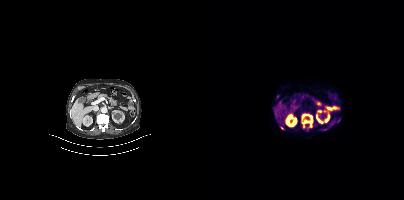
Coordinates are pixels of the whole 404×200 image, on the PET (right) panel. (showing 6 of 7 foci) PSMA-avid tumor lesion bounding box (x0, y0)-(x1, y1): (301, 113)-(312, 128). Small PSMA-avid foci (2 to 4 PET voxels across) near (center x, center y): (281, 127) / (324, 129) / (274, 108) / (277, 96) / (339, 119).